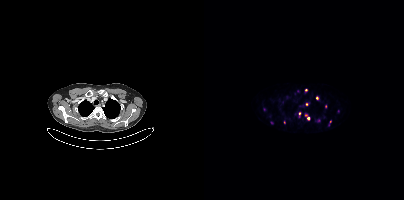
Coordinates are pixels of the whole 404×200 image, on the PET (right) panel. (showing 8 of 11 foci) PSMA-avid tumor lesion bounding boxes (x0, y0)-(x1, y1): (305, 114)-(309, 119) / (299, 113)-(300, 117). Small PSMA-avid foci (2 to 4 PET voxels across) near (center x, center y): (317, 98) / (325, 106) / (284, 122) / (305, 89) / (330, 121) / (318, 120).